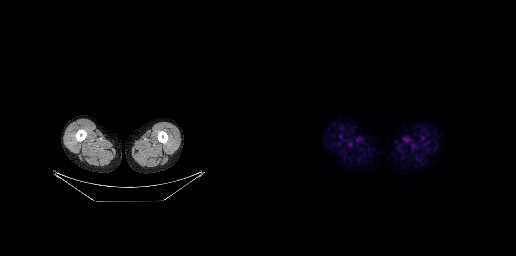
{"image_size":[516,256],"boxes_on":"pet_panel","coord_format":"x0,y0,x1,y1","psma_avid_lesions":false,"modality":"PSMA PET/CT","view":"axial","tracer":"18F"}